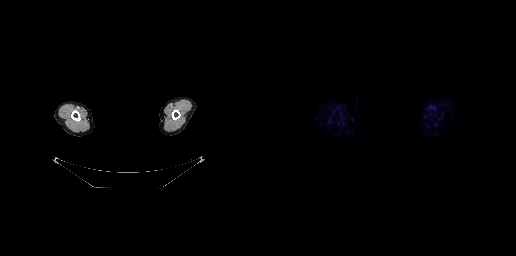
modality: PSMA PET/CT | tracer: 18F-PSMA | view: axial | de-identification: face masked with black rectangle
No PSMA-avid tumor lesions on this slice.